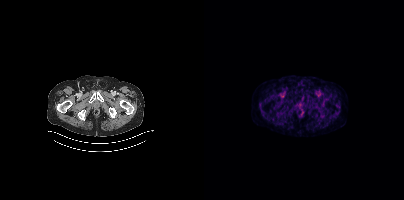
No tumor lesions annotated on this slice.